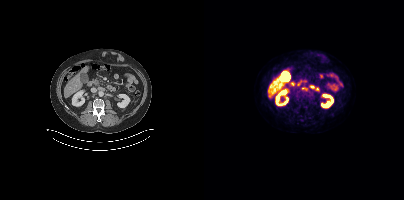
Coordinates are pixels of the whole 404×200 image, on the PET (right) panel. Small PSMA-avid foci (2 to 4 PET voxels across) near (center x, center y): (297, 95) / (308, 97).
modality: PSMA PET/CT | tracer: 18F | view: axial